Left: CT. Right: PSMA PET, same axial level, 18F tracer. Acquired on Siemens Biograph mCT Flow 20. PET matrix 200×200, 4.1 mm in-plane voxel size.
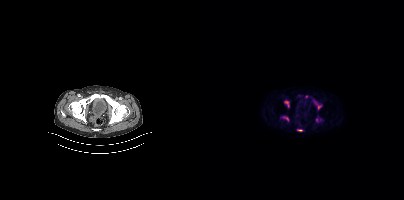
Coordinates are pixels of the whole 404×200 image, on the PET (right) panel. PSMA-avid tumor lesion bounding boxes (x0, y0)-(x1, y1): (284, 101)-(288, 106) | (316, 118)-(318, 122) | (318, 105)-(321, 109) | (284, 117)-(288, 120) | (298, 129)-(302, 131). Small PSMA-avid foci (2 to 4 PET voxels across) near (center x, center y): (320, 119) | (306, 96).